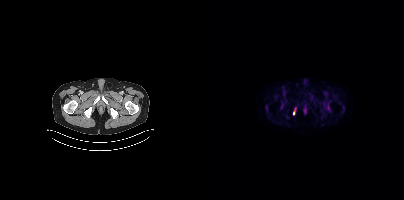
{"modality":"PSMA PET/CT","view":"axial","tracer":"68Ga-PSMA","image_size":[404,200],"boxes_on":"pet_panel","coord_format":"x0,y0,x1,y1","lesion_bboxes":[],"small_foci_centers":[[293,112],[295,108]]}